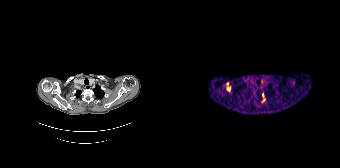
Findings: Coordinates are pixels of the whole 340×168 image, on the PET (right) panel. (showing 3 of 4 foci) Small PSMA-avid foci (2 to 4 PET voxels across) near (center x, center y): (228, 88); (262, 94); (263, 100).
- Two-panel axial: CT | PSMA PET, [68Ga]Ga-PSMA-11 tracer